Paired axial CT (left) and PSMA PET (right), 18F tracer. Acquired on Siemens Biograph mCT Flow 20.
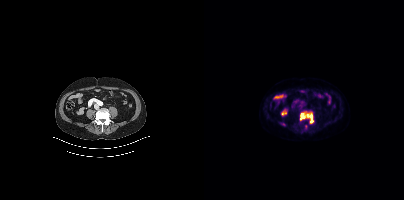
Coordinates are pixels of the whole 404×200 image, on the PET (right) panel. PSMA-avid tumor lesion bounding boxes:
| # | x0 | y0 | x1 | y1 |
|---|---|---|---|---|
| 1 | 300 | 113 | 313 | 123 |